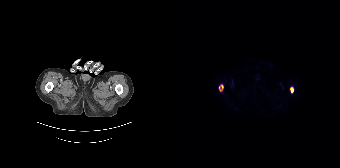
Paired axial CT (left) and PSMA PET (right), [18F]PSMA-1007 tracer. Slice 19 of 165. Coordinates are pixels of the whole 340×168 image, on the PET (right) panel. PSMA-avid tumor lesion bounding boxes (x0, y0)-(x1, y1): (219, 84)-(223, 91) / (290, 87)-(293, 92).